Two-panel axial: CT | PSMA PET, 18F-PSMA tracer. Acquired on Siemens Biograph mCT Flow 20. Slice 154 of 444.
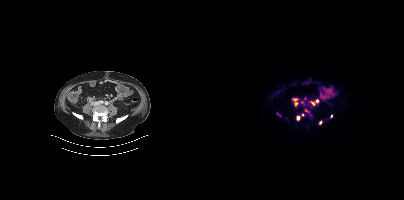
Coordinates are pixels of the whole 404×200 image, on the PET (right) panel. (showing 9 of 11 foci) PSMA-avid tumor lesion bounding boxes (x1, y1, x2, y2): x1=297 y1=116 x2=299 y2=120; x1=311 y1=101 x2=314 y2=105; x1=293 y1=99 x2=297 y2=100. Small PSMA-avid foci (2 to 4 PET voxels across) near (center x, center y): (296, 103); (317, 101); (302, 102); (320, 122); (331, 116); (302, 114).